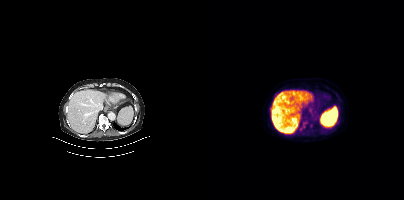
Coordinates are pixels of the whole 404×200 image, on the PET (right) panel. Small PSMA-avid focus (2 to 4 PET voxels across) near (center x, center y): (311, 126). Paired axial CT (left) and PSMA PET (right), 18F tracer.